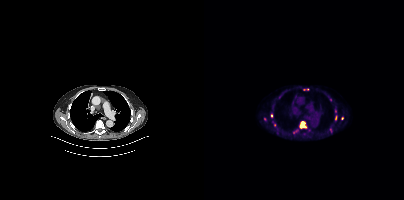
Findings: Coordinates are pixels of the whole 404×200 image, on the PET (right) panel. (showing 5 of 7 foci) PSMA-avid tumor lesion bounding box (x1, y1, x2, y2): x1=300 y1=121 x2=305 y2=127. Small PSMA-avid foci (2 to 4 PET voxels across) near (center x, center y): (271, 115) | (335, 117) | (342, 118) | (264, 118).
- Paired axial CT (left) and PSMA PET (right), [18F]PSMA-1007 tracer
- acquired on Siemens Biograph mCT Flow 20
- slice position z = -480 mm